- Two-panel axial: CT | PSMA PET, 18F-PSMA tracer
- acquired on Siemens Biograph mCT Flow 20
- PET matrix 200×200, 4.1 mm in-plane voxel size
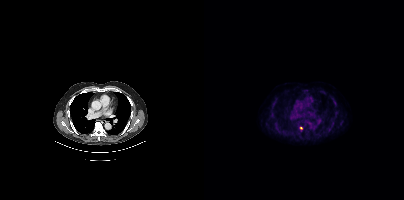
Findings: Coordinates are pixels of the whole 404×200 image, on the PET (right) panel. Small PSMA-avid focus (2 to 4 PET voxels across) near (center x, center y): (301, 128).